modality: PSMA PET/CT | tracer: 18F | view: axial
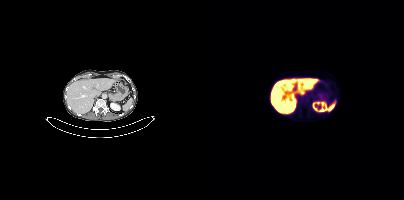
No tumor lesions annotated on this slice.